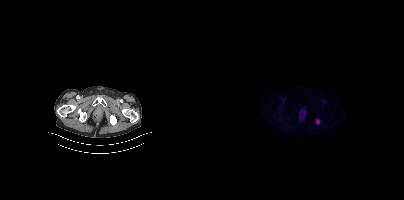
{"image_size":[404,200],"boxes_on":"pet_panel","coord_format":"x0,y0,x1,y1","lesion_bboxes":[[316,119,319,123]],"modality":"PSMA PET/CT","view":"axial","tracer":"18F"}